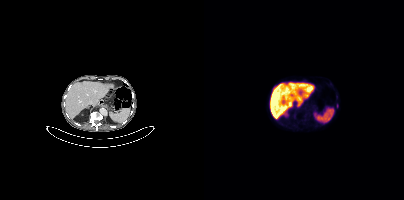
Only PSMA-avid lesion pieces thinner than 2 PET voxels on this slice (not listed).
modality: PSMA PET/CT | tracer: [18F]PSMA-1007 | view: axial | PET matrix: 200×200